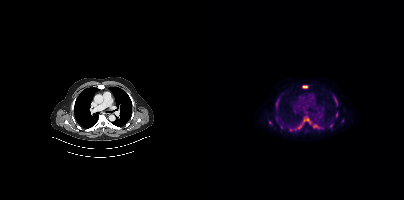
Findings: Coordinates are pixels of the whole 404×200 image, on the PET (right) panel. PSMA-avid tumor lesion bounding boxes (x0,y0,x1,y1): [302,118,320,128], [289,125,301,131], [333,96,337,106], [302,85,307,88], [276,100,278,108], [335,112,338,116], [280,124,283,128], [329,124,333,127]. Small PSMA-avid foci (2 to 4 PET voxels across) near (center x, center y): (270, 122), (276, 118), (342, 120).
- Paired axial CT (left) and PSMA PET (right), [18F]PSMA-1007 tracer
- slice 268 of 395
- PET matrix 200×200, 4.1 mm in-plane voxel size